modality: PSMA PET/CT | tracer: 18F-PSMA | view: axial | PET matrix: 200×200
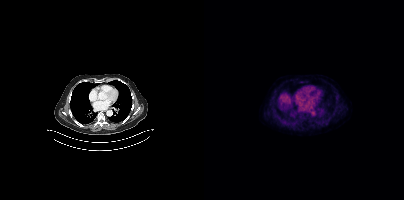
Only PSMA-avid lesion pieces thinner than 2 PET voxels on this slice (not listed).